Two-panel axial: CT | PSMA PET, 18F-PSMA tracer. Acquired on GE Discovery 690.
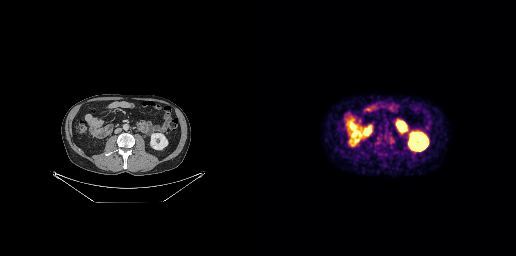
Coordinates are pixels of the whole 516×256 image, on the PET (right) panel. PSMA-avid tumor lesion bounding boxes:
| # | x0 | y0 | x1 | y1 |
|---|---|---|---|---|
| 1 | 379 | 136 | 396 | 143 |